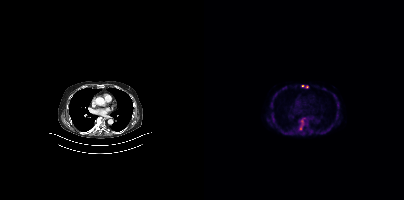
Technique: Left: CT. Right: PSMA PET, same axial level, 18F tracer. PET matrix 200×200, 4.1 mm in-plane voxel size.
Findings: Coordinates are pixels of the whole 404×200 image, on the PET (right) panel. PSMA-avid tumor lesion bounding box (x0, y0)-(x1, y1): (299, 119)-(304, 128). Small PSMA-avid foci (2 to 4 PET voxels across) near (center x, center y): (302, 85); (306, 86); (309, 129).